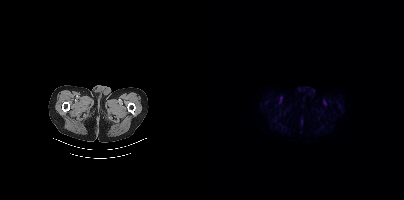
{"modality":"PSMA PET/CT","view":"axial","tracer":"18F-PSMA","image_size":[404,200],"boxes_on":"pet_panel","coord_format":"x0,y0,x1,y1","psma_avid_lesions":false}